Technique: Two-panel axial: CT | PSMA PET, [18F]PSMA-1007 tracer. slice 311 of 435.
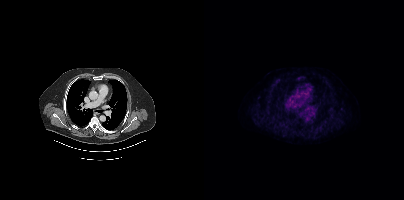
Findings: No tumor lesions annotated on this slice.